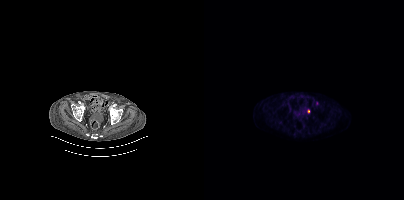
Left: CT. Right: PSMA PET, same axial level, 18F tracer. PET matrix 200×200, 4.1 mm in-plane voxel size. Coordinates are pixels of the whole 404×200 image, on the PET (right) panel. Small PSMA-avid focus (2 to 4 PET voxels across) near (center x, center y): (316, 103).